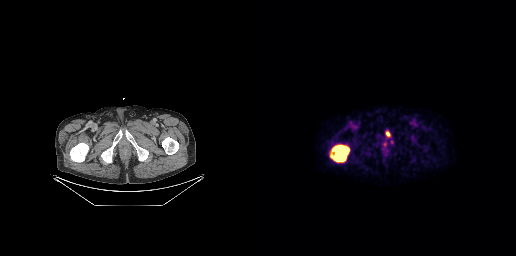
Paired axial CT (left) and PSMA PET (right), 18F-PSMA tracer. Acquired on GE Discovery 690. PET matrix 256×256, 2.7 mm in-plane voxel size. Coordinates are pixels of the whole 516×256 image, on the PET (right) panel. PSMA-avid tumor lesion bounding boxes (x0, y0)-(x1, y1): (329, 144)-(350, 162); (386, 131)-(390, 136).